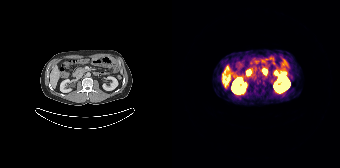
- Two-panel axial: CT | PSMA PET, [68Ga]Ga-PSMA-11 tracer
- acquired on Siemens Biograph 64-4R TruePoint
Findings: No PSMA-avid tumor lesions on this slice.